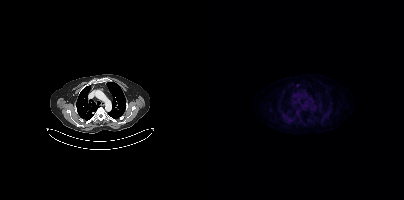
Technique: Paired axial CT (left) and PSMA PET (right), 18F-PSMA tracer.
Findings: Only PSMA-avid lesion pieces thinner than 2 PET voxels on this slice (not listed).